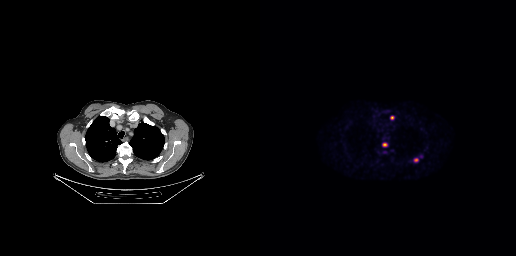
Coordinates are pixels of the whole 516×256 image, on the PET (right) panel. PSMA-avid tumor lesion bounding boxes:
| # | x0 | y0 | x1 | y1 |
|---|---|---|---|---|
| 1 | 382 | 143 | 387 | 146 |
| 2 | 414 | 158 | 418 | 161 |
| 3 | 390 | 116 | 394 | 119 |
Two-panel axial: CT | PSMA PET, [18F]PSMA-1007 tracer. Slice position z = -166 mm. PET matrix 256×256, 2.7 mm in-plane voxel size.